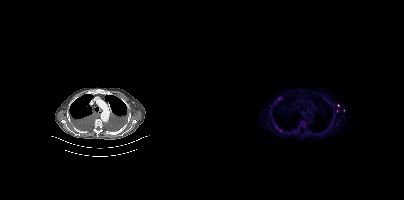
- Paired axial CT (left) and PSMA PET (right), 18F-PSMA tracer
- acquired on Siemens Biograph mCT Flow 20
- PET matrix 200×200, 4.1 mm in-plane voxel size
Findings: Coordinates are pixels of the whole 404×200 image, on the PET (right) panel. (showing 3 of 6 foci) PSMA-avid tumor lesion bounding box (x1, y1, x2, y2): x1=275 y1=124 x2=282 y2=131. Small PSMA-avid foci (2 to 4 PET voxels across) near (center x, center y): (279, 98) | (338, 105).